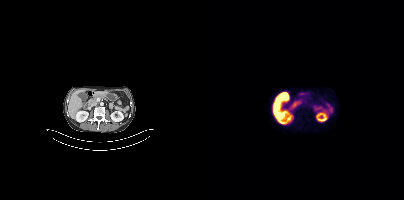
{"modality":"PSMA PET/CT","view":"axial","tracer":"18F-PSMA","image_size":[404,200],"boxes_on":"pet_panel","coord_format":"x0,y0,x1,y1","psma_avid_lesions":false}